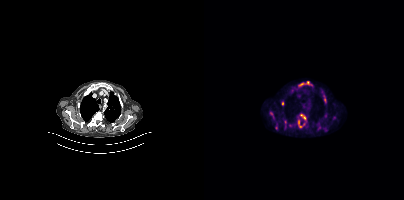
Coordinates are pixels of the whole 404×200 image, on the PET (right) panel. (showing 6 of 9 foci) PSMA-avid tumor lesion bounding boxes (x1, y1, x2, y2): x1=297 y1=113 x2=306 y2=128 / x1=300 y1=81 x2=312 y2=86 / x1=321 y1=90 x2=326 y2=103. Small PSMA-avid foci (2 to 4 PET voxels across) near (center x, center y): (282, 103) / (271, 113) / (276, 128).